Left: CT. Right: PSMA PET, same axial level, 18F-PSMA tracer. Acquired on Siemens Biograph mCT Flow 20.
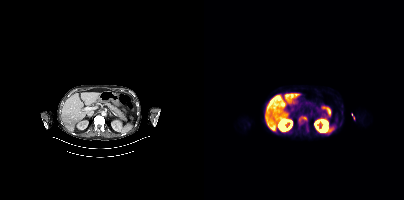
Coordinates are pixels of the whole 404×200 image, on the PET (right) panel. PSMA-avid tumor lesion bounding boxes:
| # | x0 | y0 | x1 | y1 |
|---|---|---|---|---|
| 1 | 298 | 116 | 307 | 124 |